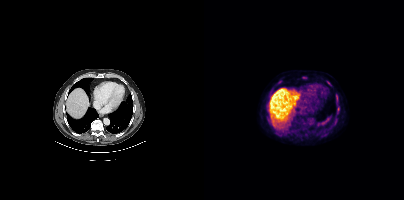
Coordinates are pixels of the whole 404×200 image, on the PET (right) panel. Small PSMA-avid foci (2 to 4 PET voxels across) near (center x, center y): (337, 98); (304, 77); (328, 82); (338, 110); (338, 107).